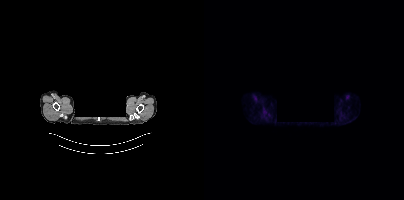
{"modality":"PSMA PET/CT","view":"axial","tracer":"68Ga","image_size":[404,200],"boxes_on":"pet_panel","coord_format":"x0,y0,x1,y1","psma_avid_lesions":false,"redaction":"head region blanked (face removed)"}